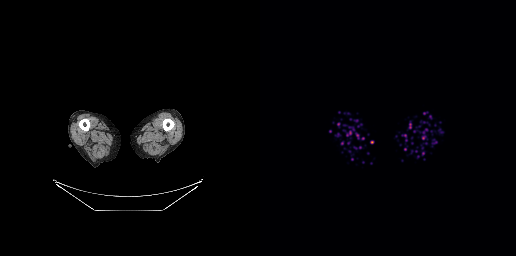
Technique: Two-panel axial: CT | PSMA PET, 18F tracer. acquired on GE Discovery 690. PET matrix 256×256, 2.7 mm in-plane voxel size.
Findings: No PSMA-avid tumor lesions on this slice.